modality: PSMA PET/CT | tracer: [18F]PSMA-1007 | view: axial | PET matrix: 200×200
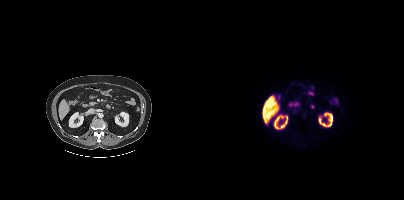
Negative for PSMA-avid disease on this slice.